modality: PSMA PET/CT | tracer: 18F | view: axial | PET matrix: 256×256
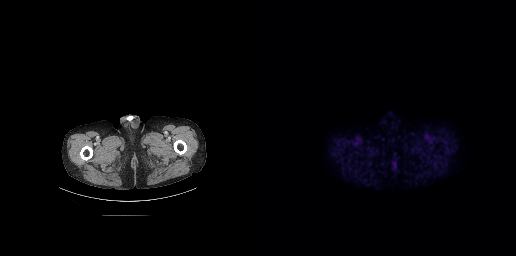
No PSMA-avid tumor lesions on this slice.